Two-panel axial: CT | PSMA PET, 18F-PSMA tracer. Acquired on Siemens Biograph mCT Flow 20. Slice position z = -1260 mm. PET matrix 200×200, 4.1 mm in-plane voxel size.
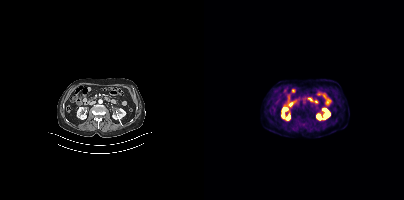
No tumor lesions annotated on this slice.